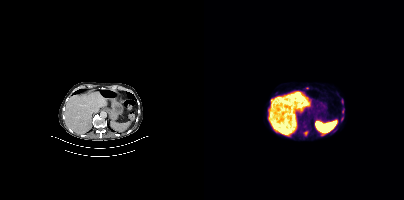
Coordinates are pixels of the whole 404×200 image, on the PET (right) panel. (showing 3 of 4 foci) Small PSMA-avid foci (2 to 4 PET voxels across) near (center x, center y): (306, 133) / (342, 111) / (342, 101). Paired axial CT (left) and PSMA PET (right), [18F]PSMA-1007 tracer. Slice 272 of 466.